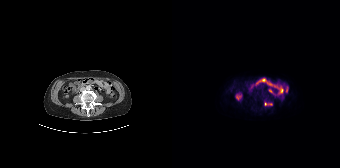
Technique: Left: CT. Right: PSMA PET, same axial level, [18F]PSMA-1007 tracer.
Findings: Coordinates are pixels of the whole 340×168 image, on the PET (right) panel. PSMA-avid tumor lesion bounding box (x0,y0,x1,y1): [264,102,272,105].